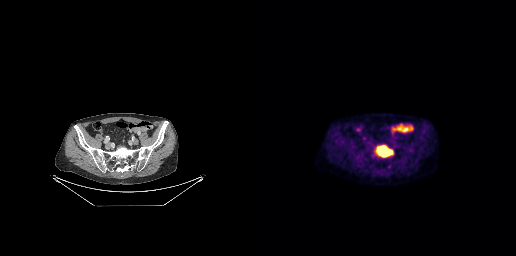
Coordinates are pixels of the whole 516×256 image, on the PET (right) panel. PSMA-avid tumor lesion bounding box (x1, y1, x2, y2): x1=377 y1=146 x2=392 y2=157.